modality: PSMA PET/CT | tracer: [68Ga]Ga-PSMA-11 | view: axial | PET matrix: 168×168
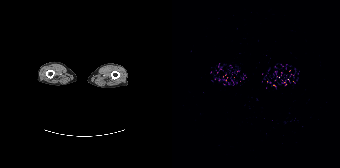
Negative for PSMA-avid disease on this slice.